modality: PSMA PET/CT | tracer: [18F]PSMA-1007 | view: axial | PET matrix: 200×200
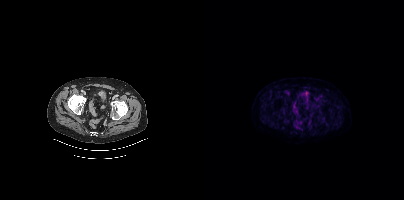
No PSMA-avid tumor lesions on this slice.